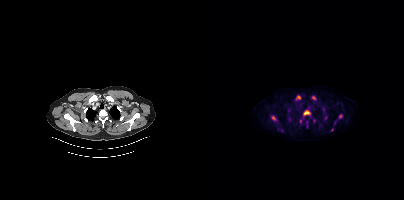
Two-panel axial: CT | PSMA PET, 18F-PSMA tracer. Acquired on Siemens Biograph mCT Flow 20. Slice position z = -974 mm. PET matrix 200×200, 4.1 mm in-plane voxel size. Coordinates are pixels of the whole 404×200 image, on the PET (right) panel. (showing 10 of 12 foci) PSMA-avid tumor lesion bounding boxes (x0,y0,x1,y1): [303,110,310,115], [295,95,300,100], [306,120,308,128], [271,116,275,120], [312,96,316,99]. Small PSMA-avid foci (2 to 4 PET voxels across) near (center x, center y): (281, 130), (325, 118), (340, 115), (332, 129), (300, 121).